Left: CT. Right: PSMA PET, same axial level, 18F tracer. Acquired on Siemens Biograph mCT Flow 20. Slice position z = -948 mm. PET matrix 200×200, 4.1 mm in-plane voxel size.
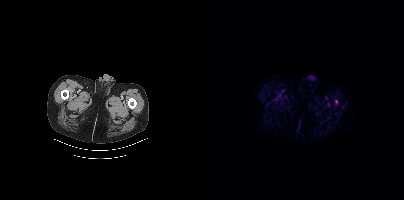
Coordinates are pixels of the whole 404×200 image, on the PET (right) panel. Small PSMA-avid focus (2 to 4 PET voxels across) near (center x, center y): (336, 101).